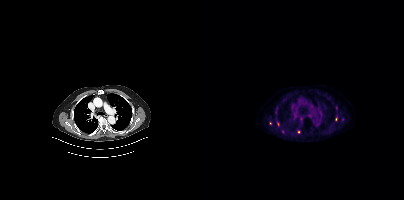
{"modality":"PSMA PET/CT","view":"axial","tracer":"18F-PSMA","image_size":[404,200],"boxes_on":"pet_panel","coord_format":"x0,y0,x1,y1","partial":true,"lesion_bboxes":[[275,107,277,113]],"small_foci_centers":[[299,132],[342,119],[270,123],[282,131]]}